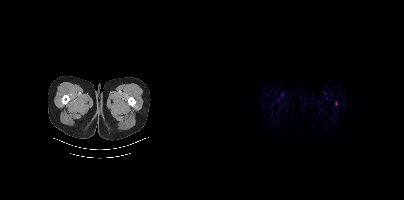
- Left: CT. Right: PSMA PET, same axial level, 18F-PSMA tracer
- acquired on Siemens Biograph mCT Flow 20
- PET matrix 200×200, 4.1 mm in-plane voxel size
Findings: Coordinates are pixels of the whole 404×200 image, on the PET (right) panel. Small PSMA-avid focus (2 to 4 PET voxels across) near (center x, center y): (336, 103).